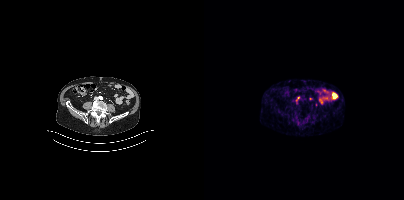
Coordinates are pixels of the whole 404×200 image, on the PET (right) panel. (showing 1 of 2 foci) Small PSMA-avid focus (2 to 4 PET voxels across) near (center x, center y): (297, 98).
modality: PSMA PET/CT | tracer: 68Ga-PSMA | view: axial